Paired axial CT (left) and PSMA PET (right), 18F tracer. Slice 245 of 377. PET matrix 200×200, 4.1 mm in-plane voxel size.
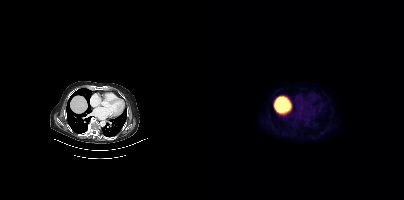
No tumor lesions annotated on this slice.